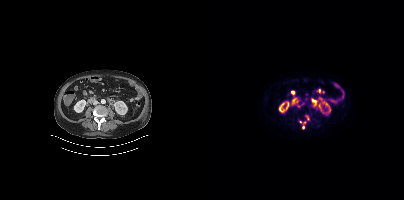
Findings: Coordinates are pixels of the whole 404×200 image, on the PET (right) panel. (showing 3 of 5 foci) Small PSMA-avid foci (2 to 4 PET voxels across) near (center x, center y): (313, 100); (303, 127); (300, 121).
Technique: Left: CT. Right: PSMA PET, same axial level, [18F]PSMA-1007 tracer.